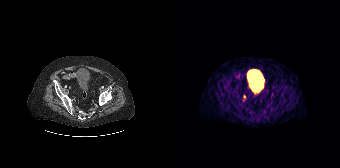
- Left: CT. Right: PSMA PET, same axial level, 68Ga-PSMA tracer
- acquired on Siemens Biograph 64-4R TruePoint
- slice 68 of 195
- PET matrix 168×168, 4.1 mm in-plane voxel size
Findings: Coordinates are pixels of the whole 340×168 image, on the PET (right) panel. Small PSMA-avid focus (2 to 4 PET voxels across) near (center x, center y): (244, 96).